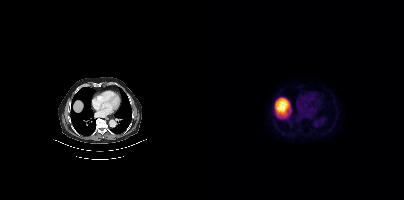
Left: CT. Right: PSMA PET, same axial level, [18F]PSMA-1007 tracer. Slice 244 of 383. This slice has no annotated PSMA-avid lesion.